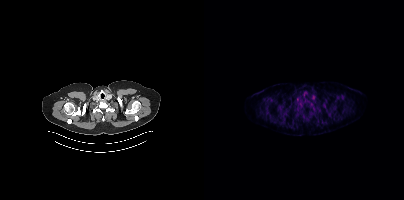
No tumor lesions annotated on this slice. Left: CT. Right: PSMA PET, same axial level, 18F-PSMA tracer. Slice 372 of 442.